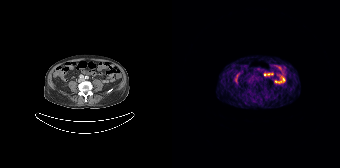
{"modality":"PSMA PET/CT","view":"axial","tracer":"[68Ga]Ga-PSMA-11","image_size":[340,168],"boxes_on":"pet_panel","coord_format":"x0,y0,x1,y1","psma_avid_lesions":false}